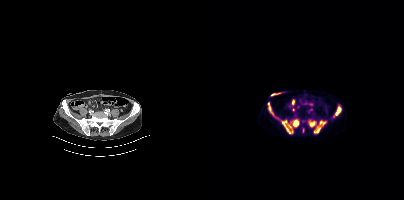
modality: PSMA PET/CT | tracer: 18F | view: axial
Coordinates are pixels of the whole 404×200 image, on the PET (right) panel. (showing 4 of 5 foci) PSMA-avid tumor lesion bounding boxes (x1, y1, x2, y2): x1=267 y1=104 x2=299 y2=134 | x1=314 y1=120 x2=326 y2=132 | x1=335 y1=106 x2=341 y2=115 | x1=309 y1=120 x2=316 y2=126.